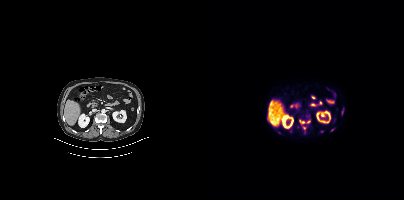
Findings: Only PSMA-avid lesion pieces thinner than 2 PET voxels on this slice (not listed).
Technique: Left: CT. Right: PSMA PET, same axial level, [18F]PSMA-1007 tracer. slice position z = -38 mm. PET matrix 200×200, 4.1 mm in-plane voxel size.